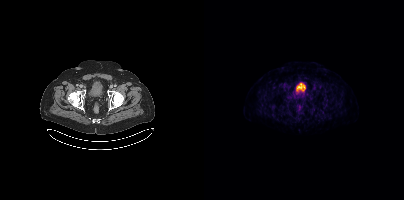
Coordinates are pixels of the whole 404×200 image, on the PET (right) panel. PSMA-avid tumor lesion bounding box (x1, y1, x2, y2): x1=286 y1=84 x2=291 y2=88. Paired axial CT (left) and PSMA PET (right), [18F]PSMA-1007 tracer. PET matrix 200×200, 4.1 mm in-plane voxel size.